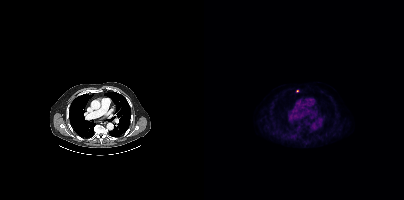
Paired axial CT (left) and PSMA PET (right), [18F]PSMA-1007 tracer. Slice position z = -522 mm. PET matrix 200×200, 4.1 mm in-plane voxel size. Coordinates are pixels of the whole 404×200 image, on the PET (right) panel. Small PSMA-avid focus (2 to 4 PET voxels across) near (center x, center y): (297, 90).